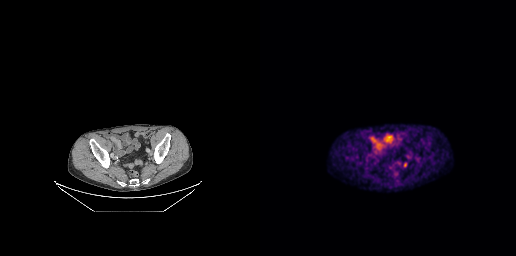
Coordinates are pixels of the whole 516×256 image, on the PET (right) panel. PSMA-avid tumor lesion bounding box (x0,y0,x1,y1): [403,162,407,167].